Paired axial CT (left) and PSMA PET (right), 18F-PSMA tracer. Slice position z = -1492 mm.
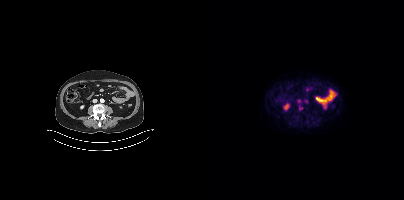
Only PSMA-avid lesion pieces thinner than 2 PET voxels on this slice (not listed).